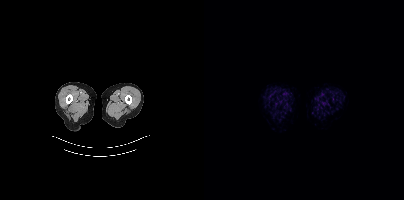
Technique: Left: CT. Right: PSMA PET, same axial level, [18F]PSMA-1007 tracer. acquired on Siemens Biograph mCT Flow 20. slice 7 of 413. PET matrix 200×200, 4.1 mm in-plane voxel size.
Findings: Negative for PSMA-avid disease on this slice.